modality: PSMA PET/CT | tracer: 18F | view: axial | PET matrix: 200×200
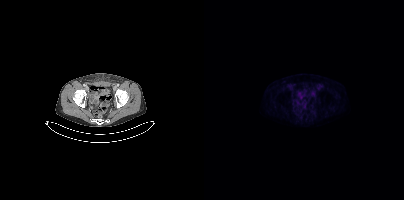
This slice has no annotated PSMA-avid lesion.